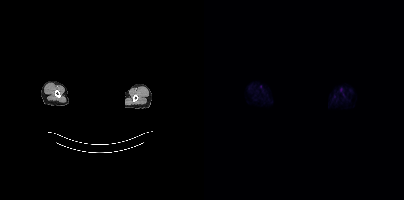
Head region blanked for anonymization (face removed). Paired axial CT (left) and PSMA PET (right), 18F-PSMA tracer. Acquired on Siemens Biograph mCT Flow 20. No PSMA-avid tumor lesions on this slice.